Left: CT. Right: PSMA PET, same axial level, 18F-PSMA tracer.
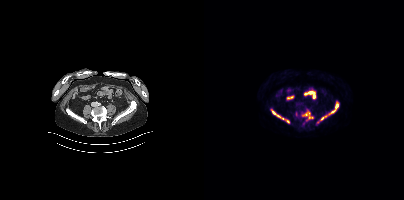
Coordinates are pixels of the whole 404×200 image, on the PET (right) panel. PSMA-avid tumor lesion bounding boxes (partial; 1 more focus not listed):
| # | x0 | y0 | x1 | y1 |
|---|---|---|---|---|
| 1 | 302 | 112 | 313 | 120 |
| 2 | 322 | 110 | 334 | 119 |
| 3 | 272 | 111 | 280 | 118 |
| 4 | 336 | 104 | 338 | 108 |
Small PSMA-avid foci (2 to 4 PET voxels across) near (center x, center y): (288, 121); (282, 118).